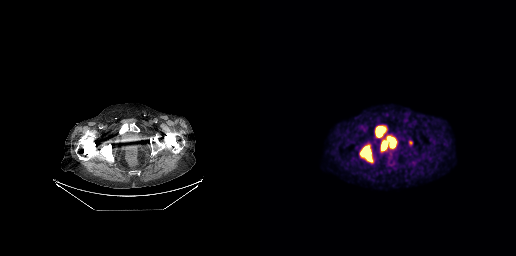
Coordinates are pixels of the whole 516×256 image, on the PET (right) panel. PSMA-avid tumor lesion bounding boxes (x0,y0,x1,y1): [360,146,372,161] [375,126,386,137].